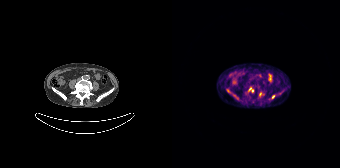
{"modality":"PSMA PET/CT","view":"axial","tracer":"68Ga","image_size":[340,168],"boxes_on":"pet_panel","coord_format":"x0,y0,x1,y1","lesion_bboxes":[[259,91,264,97],[248,87,253,92]],"small_foci_centers":[[228,90],[234,95],[273,96]]}